- Paired axial CT (left) and PSMA PET (right), [18F]PSMA-1007 tracer
- acquired on Siemens Biograph mCT Flow 20
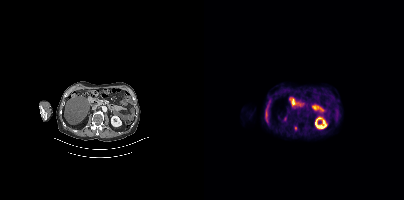
Findings: Coordinates are pixels of the whole 404×200 image, on the PET (right) panel. Small PSMA-avid focus (2 to 4 PET voxels across) near (center x, center y): (295, 128).